modality: PSMA PET/CT | tracer: 18F-PSMA | view: axial | PET matrix: 200×200
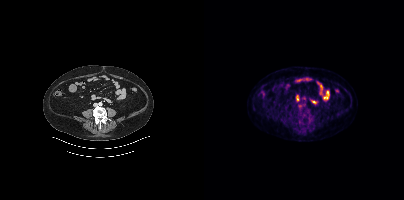
No tumor lesions annotated on this slice.